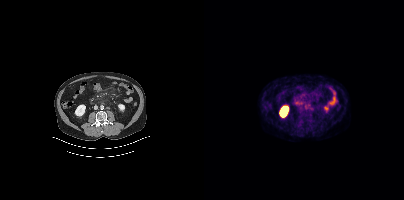
{"modality":"PSMA PET/CT","view":"axial","tracer":"18F-PSMA","image_size":[404,200],"boxes_on":"pet_panel","coord_format":"x0,y0,x1,y1","lesion_bboxes":[],"small_foci_centers":[[311,109]]}